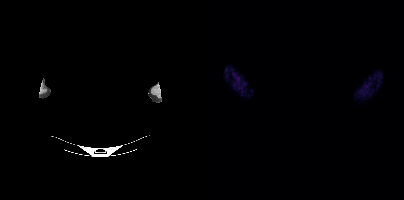
Negative for PSMA-avid disease on this slice. Paired axial CT (left) and PSMA PET (right), [68Ga]Ga-PSMA-11 tracer. Acquired on Siemens Biograph mCT Flow 20. Slice 393 of 405. PET matrix 200×200, 4.1 mm in-plane voxel size. Head region blanked for anonymization (face removed).